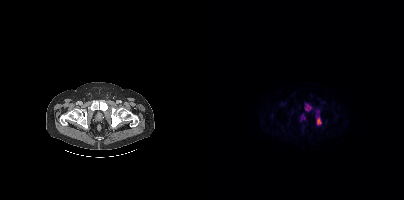
{"image_size":[404,200],"boxes_on":"pet_panel","coord_format":"x0,y0,x1,y1","partial":true,"lesion_bboxes":[[317,118,321,124],[301,115,305,119]],"small_foci_centers":[[307,105],[307,109]],"modality":"PSMA PET/CT","view":"axial","tracer":"18F-PSMA"}